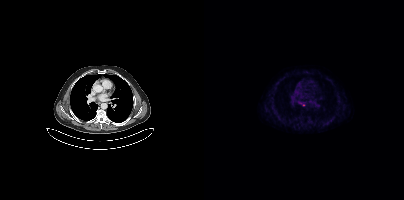
Coordinates are pixels of the whole 404×200 image, on the PET (right) panel. PSMA-avid tumor lesion bounding box (x1, y1, x2, y2): x1=299 y1=102 x2=305 y2=106.
modality: PSMA PET/CT | tracer: 18F-PSMA | view: axial